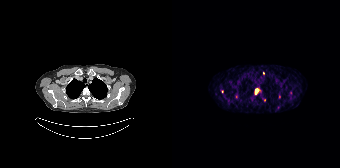
Technique: Left: CT. Right: PSMA PET, same axial level, 68Ga-PSMA tracer.
Findings: Coordinates are pixels of the whole 340×168 image, on the PET (right) panel. PSMA-avid tumor lesion bounding box (x1, y1, x2, y2): x1=255 y1=88 x2=258 y2=94. Small PSMA-avid foci (2 to 4 PET voxels across) near (center x, center y): (236, 96) | (279, 96) | (264, 100) | (263, 72) | (222, 91).